modality: PSMA PET/CT | tracer: 68Ga | view: axial
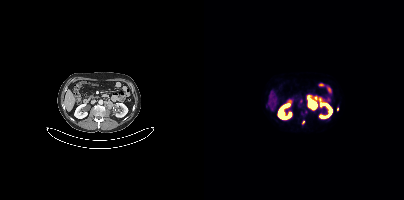
Coordinates are pixels of the whole 404×200 image, on the PET (right) panel. PSMA-avid tumor lesion bounding boxes (x0, y0)-(x1, y1): (299, 99)-(302, 104) / (337, 105)-(338, 110). Small PSMA-avid focus (2 to 4 PET voxels across) near (center x, center y): (303, 122).